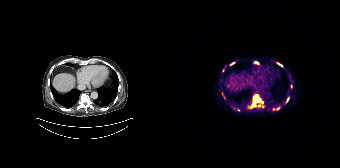
Technique: Two-panel axial: CT | PSMA PET, 68Ga-PSMA tracer. slice position z = -564 mm.
Findings: Coordinates are pixels of the whole 340×168 image, on the PET (right) panel. (showing 8 of 9 foci) PSMA-avid tumor lesion bounding box (x0,y0,x1,y1): [250,95,264,107]. Small PSMA-avid foci (2 to 4 PET voxels across) near (center x, center y): (288, 98), (223, 70), (281, 65), (291, 86), (256, 62), (232, 63), (277, 108).